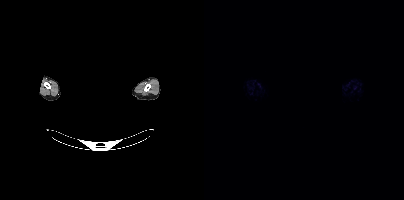
No tumor lesions annotated on this slice.
modality: PSMA PET/CT | tracer: 18F | view: axial | deidentification: facial region redacted